modality: PSMA PET/CT | tracer: 18F | view: axial | de-identification: head region blacked out before release
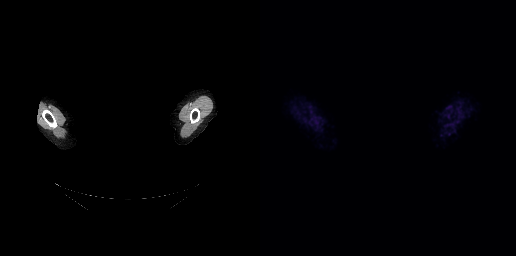
No PSMA-avid tumor lesions on this slice.